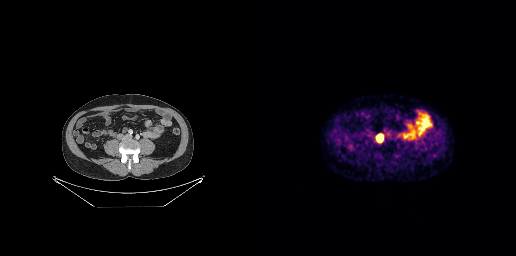
Coordinates are pixels of the whole 516×256 image, on the PET (right) panel. PSMA-avid tumor lesion bounding box (x0, y0)-(x1, y1): (376, 133)-(383, 142).
modality: PSMA PET/CT | tracer: 68Ga-PSMA | view: axial